Paired axial CT (left) and PSMA PET (right), 18F tracer. Acquired on GE Discovery 690. PET matrix 256×256, 2.7 mm in-plane voxel size.
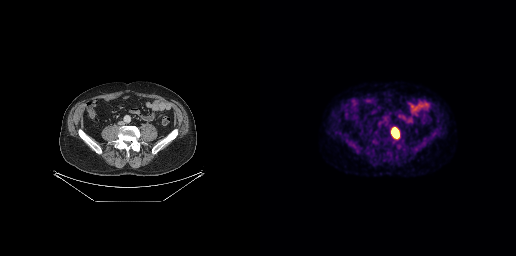
Coordinates are pixels of the whole 516×256 image, on the PET (right) panel. PSMA-avid tumor lesion bounding box (x1, y1, x2, y2): x1=391 y1=128 x2=398 y2=137.